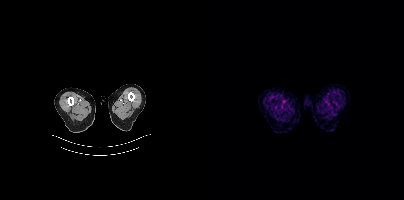
Technique: Paired axial CT (left) and PSMA PET (right), [18F]PSMA-1007 tracer.
Findings: No tumor lesions annotated on this slice.